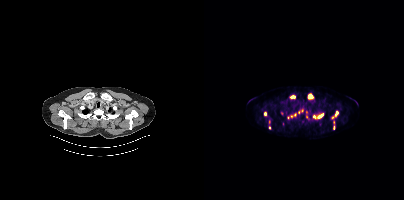
modality: PSMA PET/CT | tracer: [18F]PSMA-1007 | view: axial
Coordinates are pixels of the whole 404×200 image, on the PET (right) panel. (showing 10 of 15 foci) PSMA-avid tumor lesion bounding boxes (x1, y1, x2, y2): x1=313 y1=113 x2=323 y2=119 | x1=307 y1=93 x2=313 y2=99 | x1=331 y1=111 x2=338 y2=118 | x1=290 y1=95 x2=295 y2=98. Small PSMA-avid foci (2 to 4 PET voxels across) near (center x, center y): (265, 113) | (306, 117) | (333, 127) | (269, 127) | (306, 111) | (294, 114).